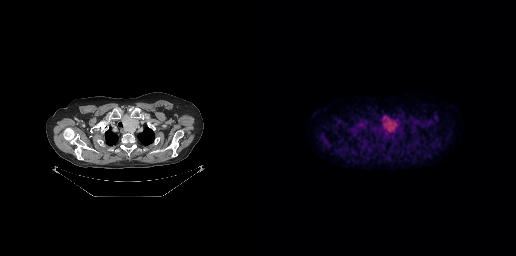
Coordinates are pixels of the whole 516×256 image, on the PET (right) panel. (showing 1 of 2 foci) PSMA-avid tumor lesion bounding box (x0, y0)-(x1, y1): (382, 115)-(397, 132).